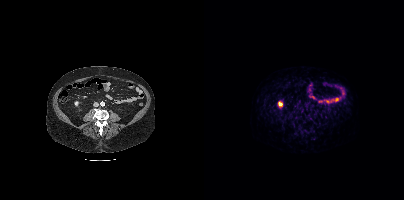
Negative for PSMA-avid disease on this slice.